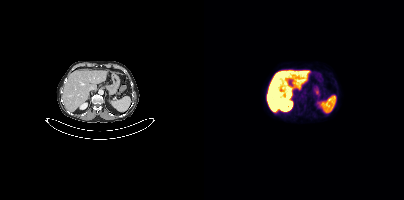
Two-panel axial: CT | PSMA PET, [18F]PSMA-1007 tracer. Slice 213 of 413. No PSMA-avid tumor lesions on this slice.